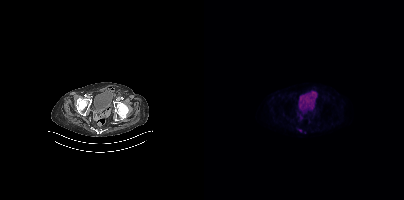
{"modality":"PSMA PET/CT","view":"axial","tracer":"18F","image_size":[404,200],"boxes_on":"pet_panel","coord_format":"x0,y0,x1,y1","lesion_bboxes":[],"small_foci_centers":[[300,130]]}